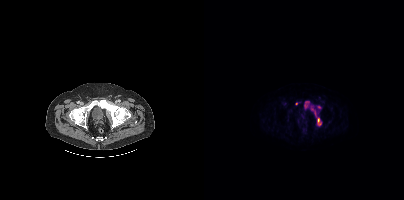
Coordinates are pixels of the whole 404×200 image, on the PET (right) panel. PSMA-avid tumor lesion bounding boxes (x1, y1, x2, y2): x1=317 y1=117 x2=321 y2=125 | x1=304 y1=101 x2=309 y2=108 | x1=311 y1=108 x2=316 y2=116. Small PSMA-avid foci (2 to 4 PET voxels across) near (center x, center y): (296, 103) | (319, 107).